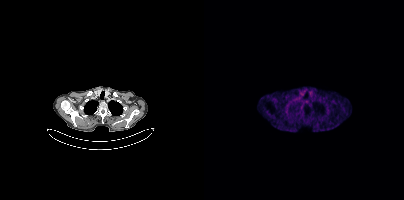
Paired axial CT (left) and PSMA PET (right), 68Ga tracer. Acquired on Siemens Biograph mCT Flow 20. PET matrix 200×200, 4.1 mm in-plane voxel size. No tumor lesions annotated on this slice.